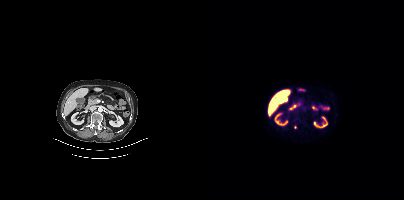
{"modality":"PSMA PET/CT","view":"axial","tracer":"18F","image_size":[404,200],"boxes_on":"pet_panel","coord_format":"x0,y0,x1,y1","lesion_bboxes":[],"small_foci_centers":[[295,127]]}